Paired axial CT (left) and PSMA PET (right), 18F-PSMA tracer. Slice position z = -1296 mm. PET matrix 200×200, 4.1 mm in-plane voxel size.
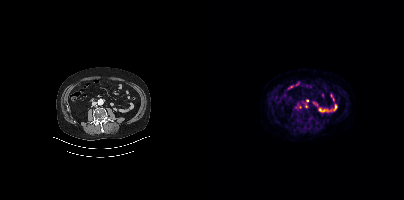
Only PSMA-avid lesion pieces thinner than 2 PET voxels on this slice (not listed).